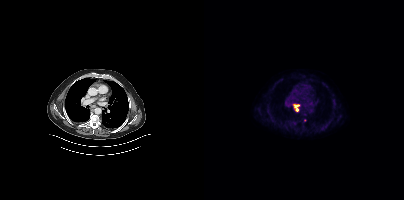
{"modality":"PSMA PET/CT","view":"axial","tracer":"18F-PSMA","image_size":[404,200],"boxes_on":"pet_panel","coord_format":"x0,y0,x1,y1","lesion_bboxes":[[293,104,299,111]],"small_foci_centers":[[304,120]]}